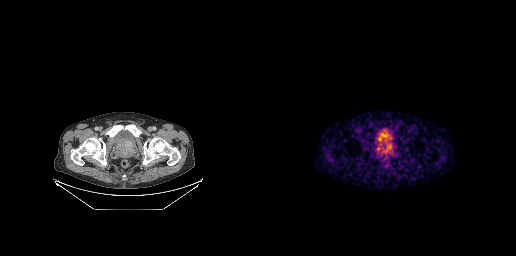
modality: PSMA PET/CT | tracer: 68Ga-PSMA | view: axial
Coordinates are pixels of the whole 516×256 image, on the PET (right) panel. PSMA-avid tumor lesion bounding box (x0,y0,x1,y1): [376,137,393,158].